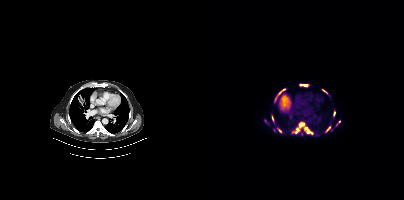
modality: PSMA PET/CT | tracer: 18F | view: axial | PET matrix: 200×200
Coordinates are pixels of the whole 404×200 image, on the PET (right) panel. PSMA-avid tumor lesion bounding boxes (x1, y1, x2, y2): x1=295 y1=122 x2=304 y2=133 / x1=304 y1=127 x2=312 y2=134 / x1=325 y1=126 x2=330 y2=132 / x1=300 y1=84 x2=307 y2=86 / x1=272 y1=116 x2=273 y2=120. Small PSMA-avid foci (2 to 4 PET voxels across) near (center x, center y): (279, 130) / (334, 113) / (284, 89) / (339, 121) / (279, 92).